Left: CT. Right: PSMA PET, same axial level, 18F-PSMA tracer. Acquired on Siemens Biograph mCT Flow 20.
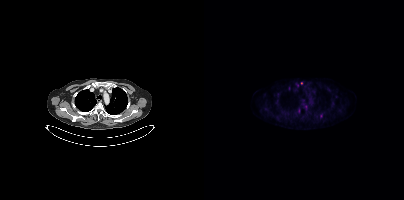
Coordinates are pixels of the whole 404×200 image, on the PET (right) panel. Small PSMA-avid foci (2 to 4 PET voxels across) near (center x, center y): (301, 83); (297, 85).